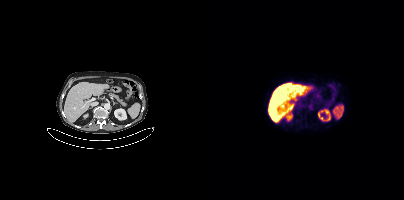
{"modality":"PSMA PET/CT","view":"axial","tracer":"18F-PSMA","image_size":[404,200],"boxes_on":"pet_panel","coord_format":"x0,y0,x1,y1","psma_avid_lesions":false}